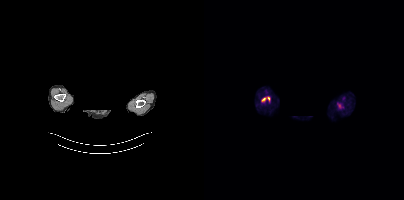
- head region blanked for anonymization (face removed)
- Paired axial CT (left) and PSMA PET (right), [18F]PSMA-1007 tracer
- slice 333 of 367
Findings: This slice has no annotated PSMA-avid lesion.